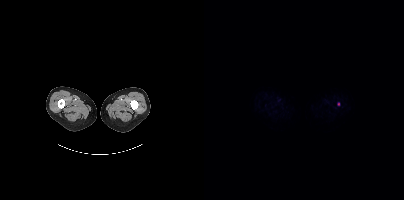
Coordinates are pixels of the whole 404×200 image, on the PET (right) panel. Small PSMA-avid focus (2 to 4 PET voxels across) near (center x, center y): (338, 104). Paired axial CT (left) and PSMA PET (right), 18F-PSMA tracer. Acquired on Siemens Biograph mCT Flow 20. Slice position z = -1170 mm.